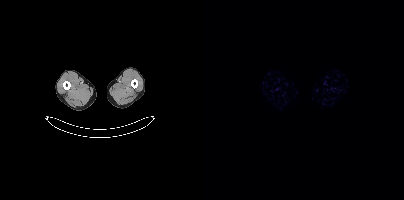
Negative for PSMA-avid disease on this slice. Left: CT. Right: PSMA PET, same axial level, 18F-PSMA tracer. Slice 1 of 427.